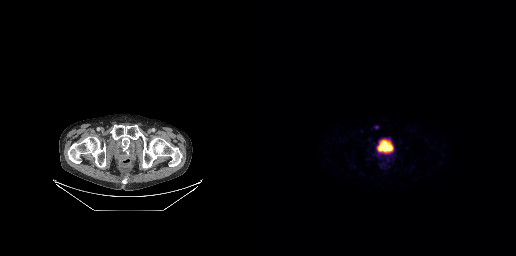
{"modality":"PSMA PET/CT","view":"axial","tracer":"68Ga","image_size":[516,256],"boxes_on":"pet_panel","coord_format":"x0,y0,x1,y1","lesion_bboxes":[],"small_foci_centers":[[376,127]]}